Left: CT. Right: PSMA PET, same axial level, [18F]PSMA-1007 tracer. Acquired on GE Discovery 690.
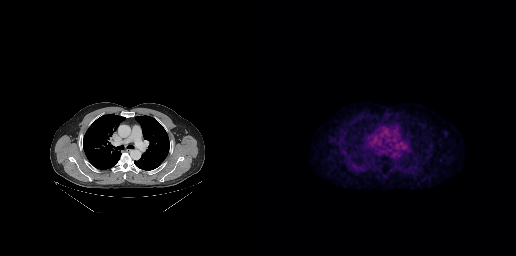
This slice has no annotated PSMA-avid lesion.